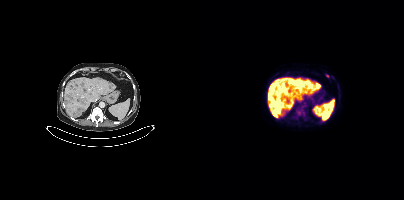
- Left: CT. Right: PSMA PET, same axial level, [18F]PSMA-1007 tracer
- slice position z = -1193 mm
- PET matrix 200×200, 4.1 mm in-plane voxel size
Findings: Coordinates are pixels of the whole 404×200 image, on the PET (right) panel. PSMA-avid tumor lesion bounding boxes (x1, y1, x2, y2): x1=272 y1=108 x2=279 y2=116 | x1=296 y1=107 x2=300 y2=114 | x1=268 y1=89 x2=273 y2=94. Small PSMA-avid focus (2 to 4 PET voxels across) near (center x, center y): (327, 76).